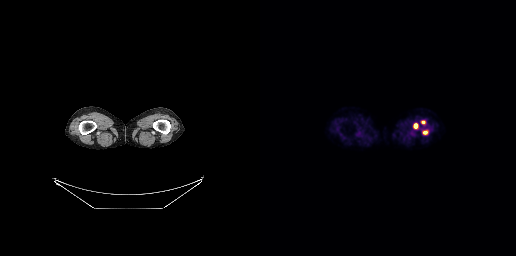
Left: CT. Right: PSMA PET, same axial level, 18F-PSMA tracer. Acquired on GE Discovery 690. Coordinates are pixels of the whole 516×256 image, on the PET (right) panel. PSMA-avid tumor lesion bounding boxes (x0,y0,x1,y1): [413,123,417,128], [423,131,427,134]. Small PSMA-avid focus (2 to 4 PET voxels across) near (center x, center y): (423, 122).